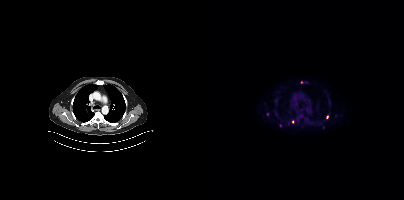
modality: PSMA PET/CT | tracer: 18F | view: axial
Coordinates are pixels of the whole 404×200 image, on the PET (right) panel. (showing 4 of 6 foci) Small PSMA-avid foci (2 to 4 PET voxels across) near (center x, center y): (327, 117) | (301, 82) | (292, 121) | (323, 127).